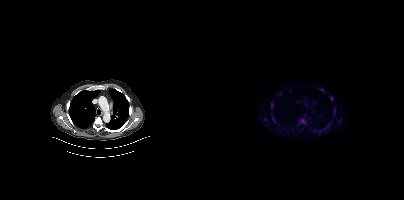
Paired axial CT (left) and PSMA PET (right), 18F tracer. PET matrix 200×200, 4.1 mm in-plane voxel size. Coordinates are pixels of the whole 404×200 image, on the PET (right) panel. (showing 10 of 13 foci) PSMA-avid tumor lesion bounding boxes (x1, y1, x2, y2): x1=299 y1=118 x2=306 y2=124 / x1=333 y1=107 x2=335 y2=115 / x1=271 y1=102 x2=273 y2=108 / x1=272 y1=116 x2=275 y2=122 / x1=330 y1=96 x2=332 y2=100 / x1=319 y1=89 x2=324 y2=91. Small PSMA-avid foci (2 to 4 PET voxels across) near (center x, center y): (327, 125) / (265, 119) / (339, 121) / (280, 93).